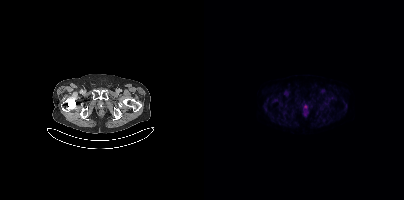
- Left: CT. Right: PSMA PET, same axial level, [18F]PSMA-1007 tracer
- slice 54 of 419
Findings: No tumor lesions annotated on this slice.